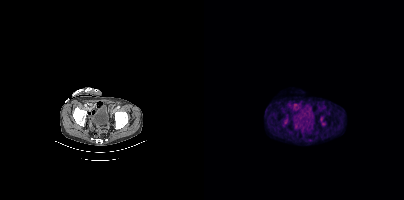
Coordinates are pixels of the whole 404×200 image, on the PET (right) panel. PSMA-avid tumor lesion bounding boxes (partial; 1 more focus not listed):
| # | x0 | y0 | x1 | y1 |
|---|---|---|---|---|
| 1 | 320 | 116 | 325 | 125 |
| 2 | 284 | 119 | 287 | 124 |
Two-panel axial: CT | PSMA PET, 18F tracer. Acquired on Siemens Biograph mCT Flow 20.